Left: CT. Right: PSMA PET, same axial level, 68Ga tracer. Slice 153 of 195.
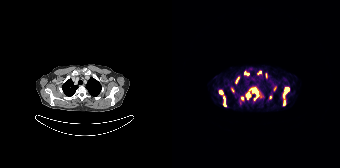
Coordinates are pixels of the whole 340×168 image, on the PET (right) panel. PSMA-avid tumor lesion bounding boxes (partial; 4 more foci not listed):
| # | x0 | y0 | x1 | y1 |
|---|---|---|---|---|
| 1 | 283 | 88 | 289 | 96 |
| 2 | 253 | 90 | 258 | 100 |
| 3 | 246 | 93 | 250 | 98 |
| 4 | 219 | 90 | 222 | 94 |
| 5 | 244 | 71 | 248 | 74 |
| 6 | 231 | 88 | 234 | 92 |
| 7 | 284 | 101 | 285 | 105 |
| 8 | 236 | 78 | 238 | 82 |
Small PSMA-avid foci (2 to 4 PET voxels across) near (center x, center y): (224, 98); (270, 97); (224, 104).